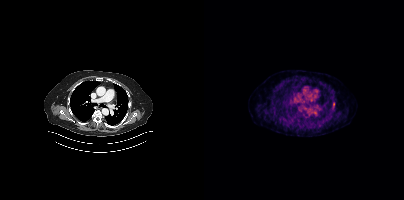
Findings: Coordinates are pixels of the whole 404×200 image, on the PET (right) panel. Small PSMA-avid focus (2 to 4 PET voxels across) near (center x, center y): (333, 104).
Technique: Two-panel axial: CT | PSMA PET, [18F]PSMA-1007 tracer. PET matrix 200×200, 4.1 mm in-plane voxel size.